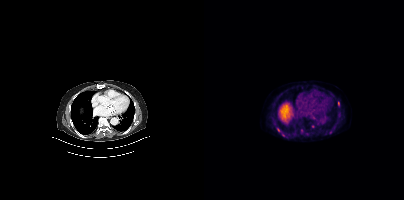
Coordinates are pixels of the whole 404×200 image, on the PET (right) panel. (showing 5 of 9 foci) Small PSMA-avid foci (2 to 4 PET voxels across) near (center x, center y): (312, 126) (338, 103) (286, 136) (278, 130) (330, 132). Paired axial CT (left) and PSMA PET (right), 18F tracer. Acquired on Siemens Biograph mCT Flow 20. PET matrix 200×200, 4.1 mm in-plane voxel size.